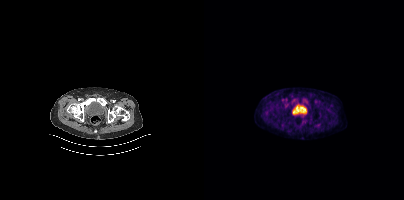
Technique: Left: CT. Right: PSMA PET, same axial level, [18F]PSMA-1007 tracer. slice position z = -1538 mm. PET matrix 200×200, 4.1 mm in-plane voxel size.
Findings: No tumor lesions annotated on this slice.